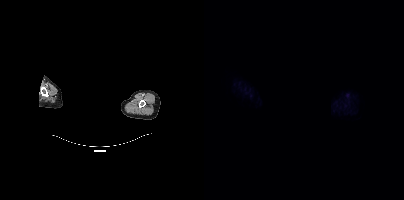
Technique: Two-panel axial: CT | PSMA PET, [18F]PSMA-1007 tracer. slice position z = -190 mm.
Note: The head region is masked for de-identification.
Findings: This slice has no annotated PSMA-avid lesion.